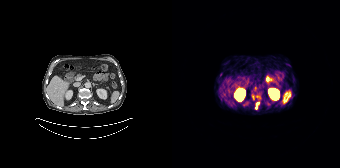
Technique: Paired axial CT (left) and PSMA PET (right), 68Ga-PSMA tracer.
Findings: Coordinates are pixels of the whole 340×168 image, on the PET (right) panel. (showing 1 of 2 foci) Small PSMA-avid focus (2 to 4 PET voxels across) near (center x, center y): (257, 104).